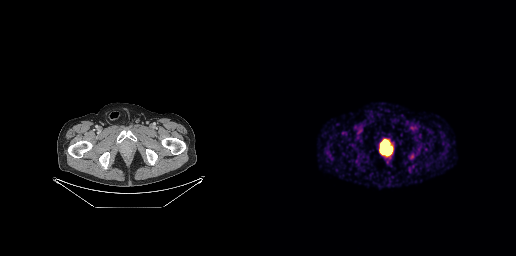
Technique: Two-panel axial: CT | PSMA PET, 68Ga tracer. slice 47 of 263. PET matrix 256×256, 2.7 mm in-plane voxel size.
Findings: Coordinates are pixels of the whole 516×256 image, on the PET (right) panel. PSMA-avid tumor lesion bounding box (x0,y0,x1,y1): [380,139,392,155].